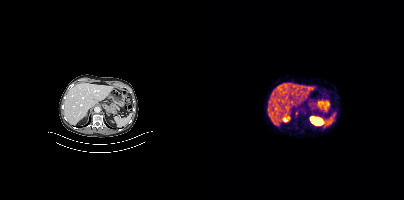
Left: CT. Right: PSMA PET, same axial level, 68Ga tracer. Slice position z = -1156 mm. Only PSMA-avid lesion pieces thinner than 2 PET voxels on this slice (not listed).